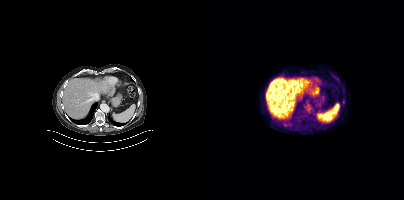
- Paired axial CT (left) and PSMA PET (right), 18F tracer
Findings: This slice has no annotated PSMA-avid lesion.